Left: CT. Right: PSMA PET, same axial level, 18F-PSMA tracer. PET matrix 200×200, 4.1 mm in-plane voxel size.
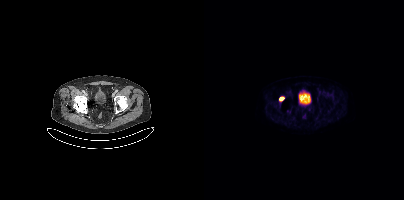
Coordinates are pixels of the whole 404×200 image, on the PET (right) panel. Small PSMA-avid focus (2 to 4 PET voxels across) near (center x, center y): (281, 98).